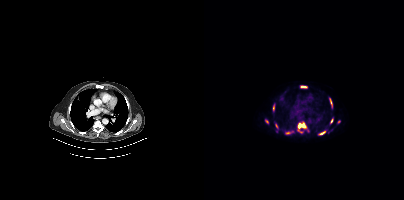
Coordinates are pixels of the whole 404×200 image, on the PET (right) panel. (showing 6 of 10 foci) PSMA-avid tumor lesion bounding boxes (x1, y1, x2, y2): x1=298 y1=122 x2=306 y2=128 | x1=319 y1=131 x2=325 y2=134 | x1=330 y1=99 x2=331 y2=103. Small PSMA-avid foci (2 to 4 PET voxels across) near (center x, center y): (273, 108) | (331, 120) | (301, 86).
modality: PSMA PET/CT | tracer: [18F]PSMA-1007 | view: axial